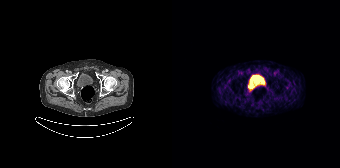
Paired axial CT (left) and PSMA PET (right), 68Ga-PSMA tracer. Acquired on Siemens Biograph 64-4R TruePoint. Slice 58 of 195. No tumor lesions annotated on this slice.